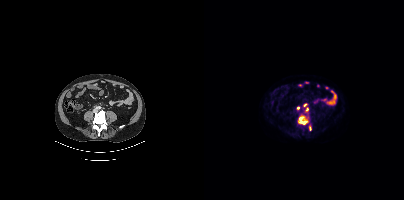
Coordinates are pixels of the whole 404×200 image, on the PET (right) panel. PSMA-avid tumor lesion bounding boxes (x1, y1, x2, y2): x1=298 y1=116 x2=308 y2=124; x1=306 y1=107 x2=308 y2=111; x1=309 y1=126 x2=311 y2=130. Small PSMA-avid foci (2 to 4 PET voxels across) near (center x, center y): (305, 104); (298, 108).
modality: PSMA PET/CT | tracer: [18F]PSMA-1007 | view: axial | PET matrix: 200×200